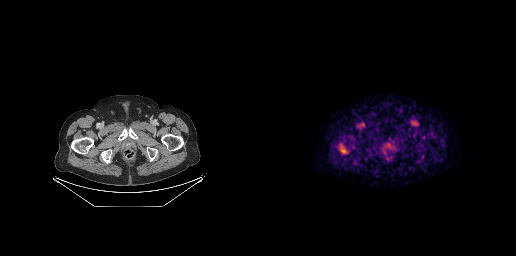
Coordinates are pixels of the whole 516×256 image, on the PET (right) panel. PSMA-avid tumor lesion bounding box (x0, y0)-(x1, y1): (339, 144)-(347, 154).